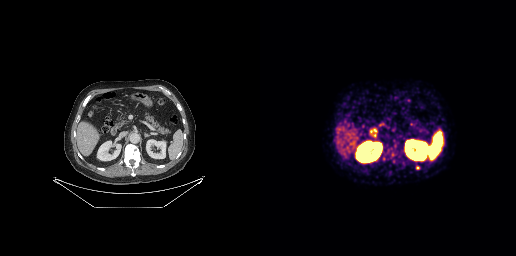
- Paired axial CT (left) and PSMA PET (right), 68Ga tracer
- slice 141 of 263
Findings: Coordinates are pixels of the whole 516×256 image, on the PET (right) panel. Small PSMA-avid focus (2 to 4 PET voxels across) near (center x, center y): (417, 167).